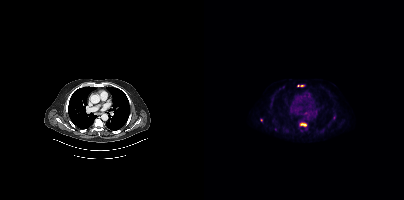
{"modality":"PSMA PET/CT","view":"axial","tracer":"[18F]PSMA-1007","image_size":[404,200],"boxes_on":"pet_panel","coord_format":"x0,y0,x1,y1","partial":true,"lesion_bboxes":[[299,123,306,126]],"small_foci_centers":[[334,117],[302,85],[305,112]]}